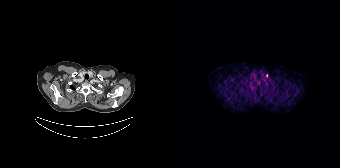
Coordinates are pixels of the whole 340×168 image, on the PET (right) panel. Small PSMA-avid focus (2 to 4 PET voxels across) near (center x, center y): (267, 75).